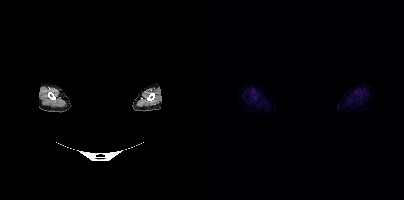
No PSMA-avid tumor lesions on this slice. Paired axial CT (left) and PSMA PET (right), 18F-PSMA tracer. A rectangular block over the head has been blanked out for de-identification.